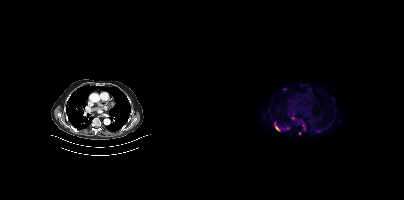
Coordinates are pixels of the whole 404×200 image, on the PET (right) panel. (showing 5 of 6 foci) PSMA-avid tumor lesion bounding box (x0,y0,x1,y1): [275,126,279,130]. Small PSMA-avid foci (2 to 4 PET voxels across) near (center x, center y): (284, 89); (287, 128); (293, 118); (299, 133).
modality: PSMA PET/CT | tracer: 18F-PSMA | view: axial